- Two-panel axial: CT | PSMA PET, 18F tracer
- acquired on Siemens Biograph mCT Flow 20
- PET matrix 200×200, 4.1 mm in-plane voxel size
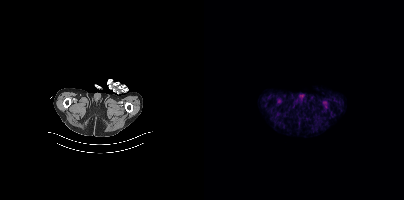
Findings: No tumor lesions annotated on this slice.